The head region is masked for de-identification. Two-panel axial: CT | PSMA PET, [18F]PSMA-1007 tracer. Slice position z = 272 mm. PET matrix 200×200, 4.1 mm in-plane voxel size.
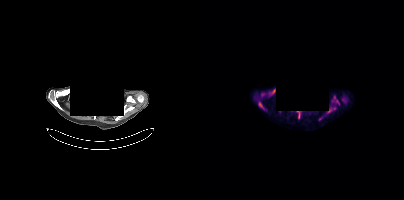
Coordinates are pixels of the whole 404×200 image, on the PET (right) panel. PSMA-avid tumor lesion bounding boxes (partial; 1 more focus not listed):
| # | x0 | y0 | x1 | y1 |
|---|---|---|---|---|
| 1 | 272 | 89 | 275 | 93 |
Small PSMA-avid foci (2 to 4 PET voxels across) near (center x, center y): (329, 111); (337, 101); (262, 107); (334, 108).